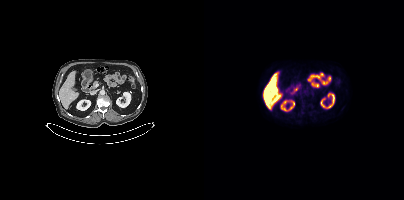
Left: CT. Right: PSMA PET, same axial level, [18F]PSMA-1007 tracer. Slice 189 of 403. PET matrix 200×200, 4.1 mm in-plane voxel size. This slice has no annotated PSMA-avid lesion.